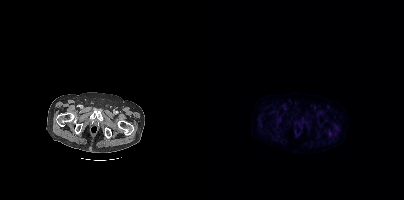
No PSMA-avid tumor lesions on this slice.